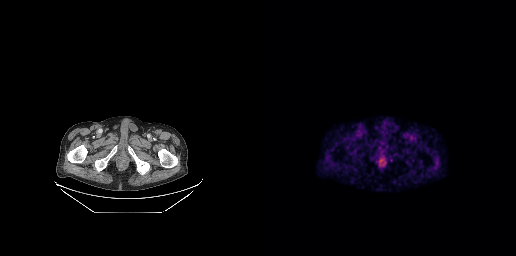
- Left: CT. Right: PSMA PET, same axial level, 68Ga tracer
- acquired on GE Discovery 690
- slice 54 of 263
- PET matrix 256×256, 2.7 mm in-plane voxel size
Findings: Negative for PSMA-avid disease on this slice.